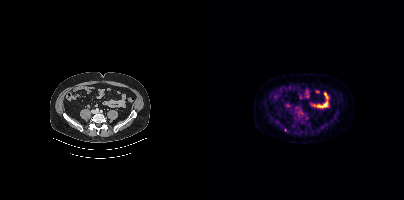
Coordinates are pixels of the whole 404×200 image, on the PET (right) panel. Small PSMA-avid focus (2 to 4 PET voxels across) near (center x, center y): (285, 130).